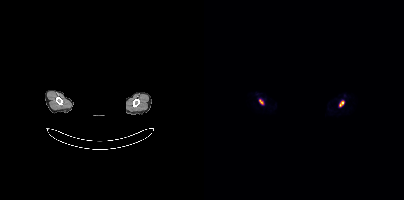
Facial anatomy redacted by setting a rectangular region of the head to black.
Coordinates are pixels of the whole 404×200 image, on the PET (right) panel. PSMA-avid tumor lesion bounding box (x0,y0,x1,y1): [339,101,343,106]. Small PSMA-avid focus (2 to 4 PET voxels across) near (center x, center y): (260, 101).